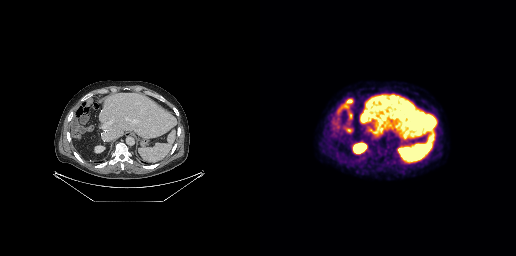
- Paired axial CT (left) and PSMA PET (right), 18F tracer
- slice 162 of 263
Findings: Negative for PSMA-avid disease on this slice.